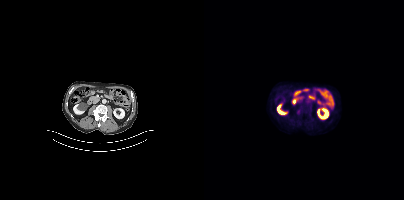
Coordinates are pixels of the whole 404×200 image, on the PET (right) panel. Small PSMA-avid focus (2 to 4 PET voxels across) near (center x, center y): (298, 112). Paired axial CT (left) and PSMA PET (right), 18F tracer. Acquired on Siemens Biograph mCT Flow 20. Slice position z = -722 mm. PET matrix 200×200, 4.1 mm in-plane voxel size.